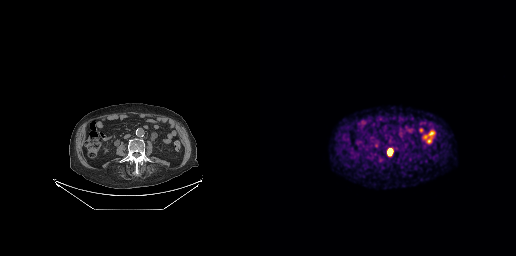
{"modality":"PSMA PET/CT","view":"axial","tracer":"[18F]PSMA-1007","image_size":[516,256],"boxes_on":"pet_panel","coord_format":"x0,y0,x1,y1","lesion_bboxes":[[388,148,394,156]]}